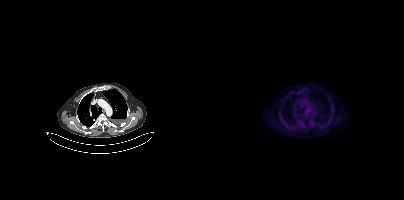
Technique: Left: CT. Right: PSMA PET, same axial level, 18F-PSMA tracer. slice 315 of 425.
Findings: Negative for PSMA-avid disease on this slice.